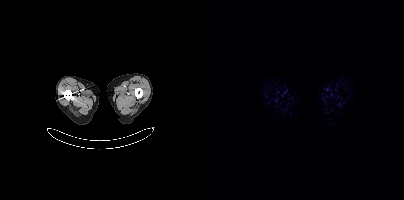
Left: CT. Right: PSMA PET, same axial level, 18F tracer. Slice position z = -1140 mm. PET matrix 200×200, 4.1 mm in-plane voxel size. Negative for PSMA-avid disease on this slice.